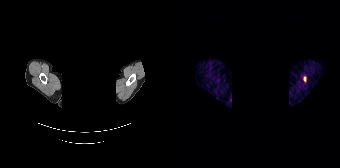
{"modality":"PSMA PET/CT","view":"axial","tracer":"68Ga","image_size":[340,168],"boxes_on":"pet_panel","coord_format":"x0,y0,x1,y1","redaction":"facial region redacted","lesion_bboxes":[[303,77,306,81]]}